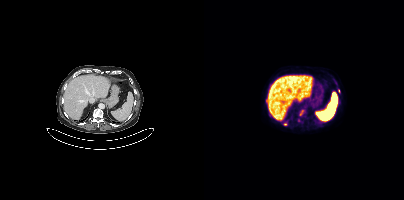
{"modality":"PSMA PET/CT","view":"axial","tracer":"18F","image_size":[404,200],"boxes_on":"pet_panel","coord_format":"x0,y0,x1,y1","partial":true,"lesion_bboxes":[],"small_foci_centers":[[285,124],[335,82],[301,112]]}